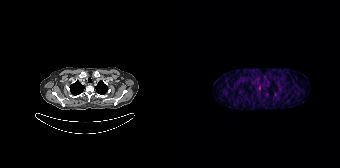
Only PSMA-avid lesion pieces thinner than 2 PET voxels on this slice (not listed).
modality: PSMA PET/CT | tracer: 68Ga-PSMA | view: axial